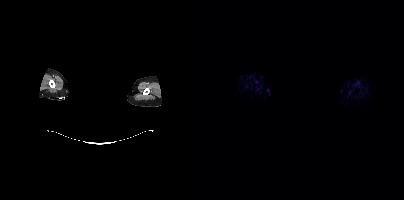
The head region is masked for de-identification.
No tumor lesions annotated on this slice.